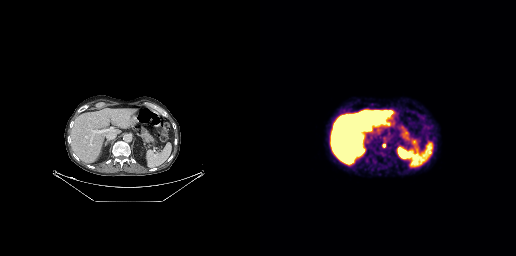
Coordinates are pixels of the whole 516×256 image, on the PET (right) panel. Small PSMA-avid focus (2 to 4 PET voxels across) near (center x, center y): (383, 145).